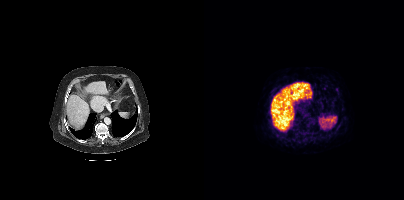
No PSMA-avid tumor lesions on this slice.
modality: PSMA PET/CT | tracer: 68Ga-PSMA | view: axial